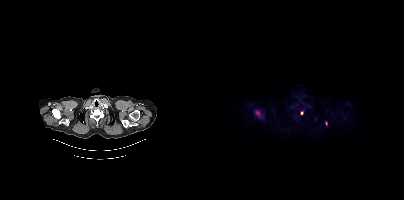
{"modality":"PSMA PET/CT","view":"axial","tracer":"18F-PSMA","image_size":[404,200],"boxes_on":"pet_panel","coord_format":"x0,y0,x1,y1","lesion_bboxes":[[255,110,260,116]],"small_foci_centers":[[302,113],[326,123]]}